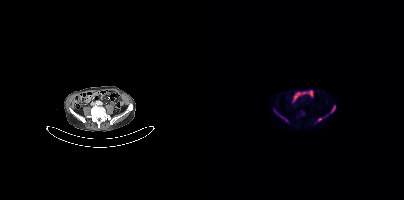
Coordinates are pixels of the whole 404×200 image, on the PET (right) panel. PSMA-avid tumor lesion bounding boxes (x0,y0,x1,y1): [274,109,287,121]; [331,105,335,112]; [318,118,322,120].